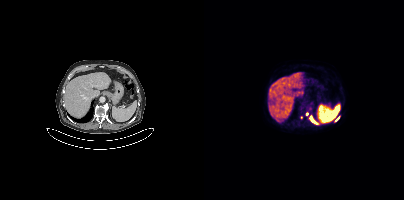
{"modality":"PSMA PET/CT","view":"axial","tracer":"[18F]PSMA-1007","image_size":[404,200],"boxes_on":"pet_panel","coord_format":"x0,y0,x1,y1","lesion_bboxes":[[310,116,316,123],[335,117,339,121]],"small_foci_centers":[[301,117],[306,113]]}